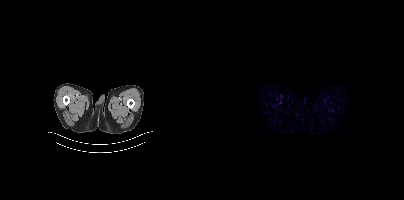
Technique: Paired axial CT (left) and PSMA PET (right), [18F]PSMA-1007 tracer. acquired on Siemens Biograph mCT Flow 20. slice position z = -1710 mm.
Findings: No PSMA-avid tumor lesions on this slice.